Technique: Two-panel axial: CT | PSMA PET, [18F]PSMA-1007 tracer. acquired on Siemens Biograph mCT Flow 20. PET matrix 200×200, 4.1 mm in-plane voxel size.
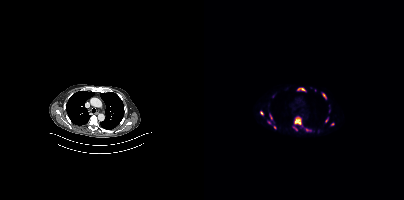
Findings: Coordinates are pixels of the whole 404×200 image, on the PET (right) panel. (showing 10 of 13 foci) PSMA-avid tumor lesion bounding boxes (x1, y1, x2, y2): x1=294 y1=116 x2=301 y2=124 | x1=322 y1=93 x2=326 y2=99 | x1=297 y1=88 x2=305 y2=90 | x1=293 y1=126 x2=297 y2=130 | x1=270 y1=114 x2=272 y2=118. Small PSMA-avid foci (2 to 4 PET voxels across) near (center x, center y): (261, 112) | (332, 124) | (326, 120) | (307, 129) | (274, 127).